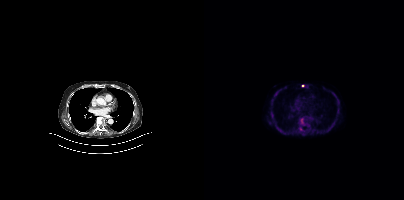
{"modality":"PSMA PET/CT","view":"axial","tracer":"18F","image_size":[404,200],"boxes_on":"pet_panel","coord_format":"x0,y0,x1,y1","partial":true,"lesion_bboxes":[[300,120,304,125]],"small_foci_centers":[[302,85]]}